modality: PSMA PET/CT | tracer: [18F]PSMA-1007 | view: axial | PET matrix: 200×200
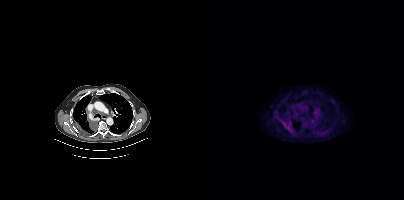
Coordinates are pixels of the whole 404×200 image, on the PET (right) panel. PSMA-avid tumor lesion bounding boxes (x0,y0,x1,y1): [287,125,293,131]; [280,119,285,125].